Left: CT. Right: PSMA PET, same axial level, 18F-PSMA tracer. Acquired on Siemens Biograph mCT Flow 20. Slice 303 of 401.
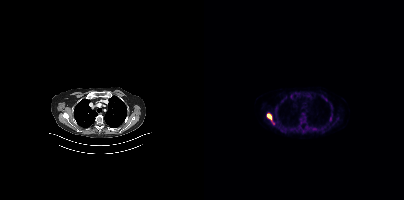
Coordinates are pixels of the whole 404×200 image, on the PET (right) panel. PSMA-avid tumor lesion bounding boxes (partial; 1 more focus not listed):
| # | x0 | y0 | x1 | y1 |
|---|---|---|---|---|
| 1 | 267 | 114 | 271 | 120 |
| 2 | 312 | 128 | 316 | 130 |
Small PSMA-avid foci (2 to 4 PET voxels across) near (center x, center y): (330, 119); (304, 117).